Paired axial CT (left) and PSMA PET (right), [18F]PSMA-1007 tracer.
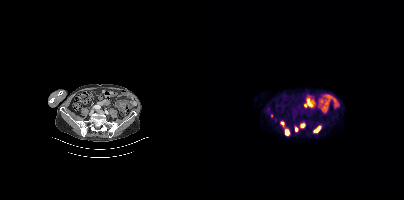
Coordinates are pixels of the whole 404×200 image, on the PET (right) panel. (showing 6 of 7 foci) PSMA-avid tumor lesion bounding boxes (x1, y1, x2, y2): x1=313 y1=125 x2=321 y2=133 | x1=285 y1=128 x2=289 y2=135 | x1=300 y1=122 x2=305 y2=128 | x1=280 y1=121 x2=284 y2=126 | x1=295 y1=126 x2=298 y2=131. Small PSMA-avid focus (2 to 4 PET voxels across) near (center x, center y): (271, 115).